Paired axial CT (left) and PSMA PET (right), 18F tracer. Acquired on Siemens Biograph mCT Flow 20. PET matrix 200×200, 4.1 mm in-plane voxel size.
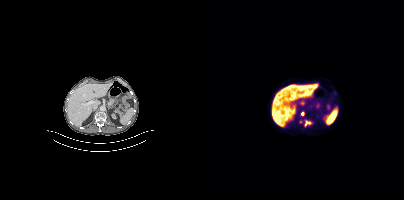
Coordinates are pixels of the whole 404×200 image, on the PET (right) panel. PSMA-avid tumor lesion bounding boxes:
| # | x0 | y0 | x1 | y1 |
|---|---|---|---|---|
| 1 | 305 | 121 | 311 | 125 |
Small PSMA-avid foci (2 to 4 PET voxels across) near (center x, center y): (302, 113); (300, 121).